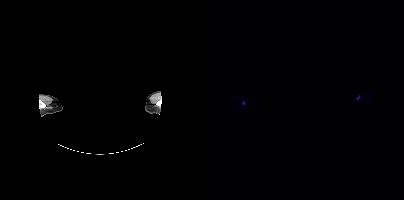
Findings: Coordinates are pixels of the whole 404×200 image, on the PET (right) panel. PSMA-avid tumor lesion bounding boxes (x1, y1, x2, y2): x1=242 y1=101 x2=245 y2=105 | x1=357 y1=95 x2=359 y2=99.
- Left: CT. Right: PSMA PET, same axial level, 18F-PSMA tracer
- slice 411 of 423
- PET matrix 200×200, 4.1 mm in-plane voxel size
- privacy masking over the head, with the pixels inside a rectangle set to black